Left: CT. Right: PSMA PET, same axial level, 18F-PSMA tracer. Acquired on Siemens Biograph mCT Flow 20.
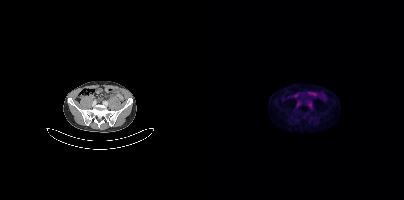
No PSMA-avid tumor lesions on this slice.